modality: PSMA PET/CT | tracer: 18F | view: axial | PET matrix: 256×256
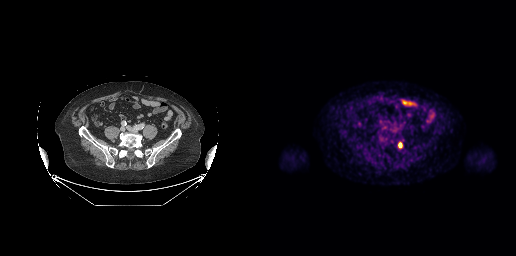
Coordinates are pixels of the whole 516×256 image, on the PET (right) panel. PSMA-avid tumor lesion bounding box (x0,y0,x1,y1): [398,141,402,148].